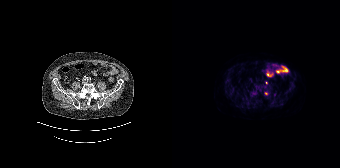
- Left: CT. Right: PSMA PET, same axial level, [18F]PSMA-1007 tracer
- slice position z = -1136 mm
Findings: Coordinates are pixels of the whole 340×168 image, on the PET (right) panel. Small PSMA-avid foci (2 to 4 PET voxels across) near (center x, center y): (266, 93) | (266, 82).